Left: CT. Right: PSMA PET, same axial level, [18F]PSMA-1007 tracer. Slice 172 of 385.
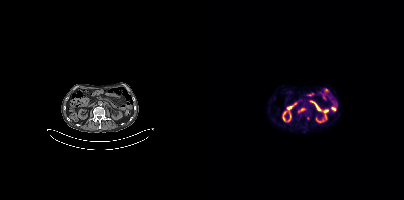
Coordinates are pixels of the whole 404×200 image, on the PET (right) panel. (showing 1 of 3 foci) PSMA-avid tumor lesion bounding box (x1, y1, x2, y2): x1=298 y1=108 x2=304 y2=112.